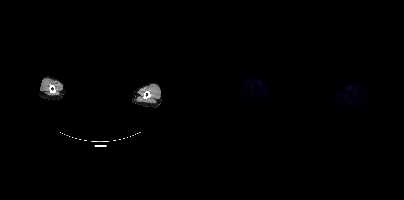
Paired axial CT (left) and PSMA PET (right), 18F-PSMA tracer. Acquired on Siemens Biograph mCT Flow 20. Slice 411 of 431. Face de-identified by blanking a block of the head. No PSMA-avid tumor lesions on this slice.